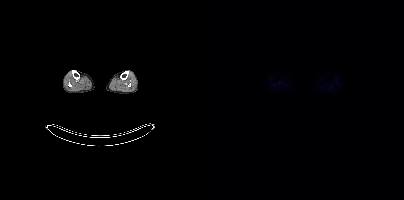
Negative for PSMA-avid disease on this slice.